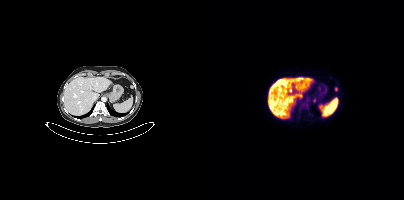
Findings: Coordinates are pixels of the whole 404×200 image, on the PET (right) panel. Small PSMA-avid foci (2 to 4 PET voxels across) near (center x, center y): (336, 89) / (314, 101).
- Paired axial CT (left) and PSMA PET (right), 18F-PSMA tracer
- acquired on Siemens Biograph mCT Flow 20